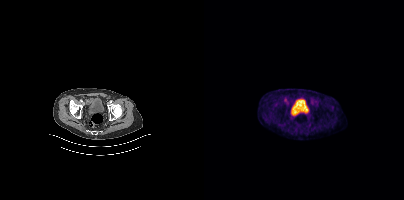
Findings: No tumor lesions annotated on this slice.
Technique: Left: CT. Right: PSMA PET, same axial level, [18F]PSMA-1007 tracer.